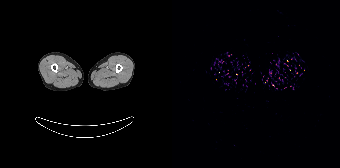
Two-panel axial: CT | PSMA PET, [68Ga]Ga-PSMA-11 tracer. Acquired on Siemens Biograph 64-4R TruePoint. No PSMA-avid tumor lesions on this slice.